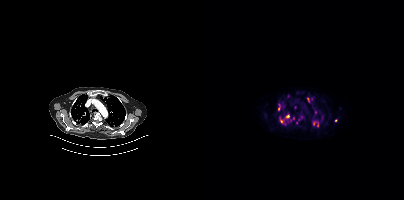
Coordinates are pixels of the whole 404×200 image, on the PET (right) panel. PSMA-avid tumor lesion bounding boxes (partial; 3 more foci not listed):
| # | x0 | y0 | x1 | y1 |
|---|---|---|---|---|
| 1 | 313 | 120 | 319 | 127 |
| 2 | 280 | 117 | 283 | 123 |
| 3 | 299 | 117 | 303 | 120 |
| 4 | 278 | 104 | 280 | 110 |
| 5 | 307 | 98 | 309 | 102 |
| 6 | 285 | 115 | 289 | 118 |
Small PSMA-avid foci (2 to 4 PET voxels across) near (center x, center y): (288, 96); (315, 112); (322, 119); (293, 118); (335, 120).
Paired axial CT (left) and PSMA PET (right), 18F tracer. Slice position z = -430 mm.